modality: PSMA PET/CT | tracer: 18F | view: axial
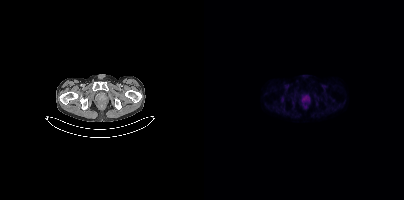
Coordinates are pixels of the whole 404×200 image, on the PET (right) panel. Small PSMA-avid foci (2 to 4 PET voxels across) near (center x, center y): (308, 97) | (303, 99).